Left: CT. Right: PSMA PET, same axial level, 68Ga-PSMA tracer. Acquired on Siemens Biograph 64-4R TruePoint. PET matrix 168×168, 4.1 mm in-plane voxel size.
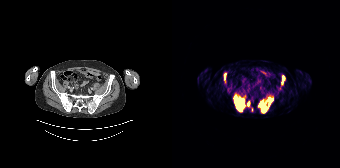
Coordinates are pixels of the whole 340×168 image, on the PET (right) panel. PSMA-avid tumor lesion bounding boxes (x0, y0)-(x1, y1): (235, 98)-(244, 111) / (258, 97)-(273, 112) / (282, 77)-(284, 84) / (247, 101)-(250, 105) / (224, 74)-(225, 79). Small PSMA-avid foci (2 to 4 PET voxels across) near (center x, center y): (235, 97) / (252, 109).